- Left: CT. Right: PSMA PET, same axial level, 18F-PSMA tracer
- slice 60 of 450
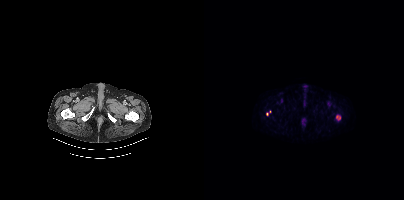
Findings: Coordinates are pixels of the whole 404×200 image, on the PET (right) panel. (showing 1 of 3 foci) PSMA-avid tumor lesion bounding box (x0,y0,x1,y1): [336,115,340,120].